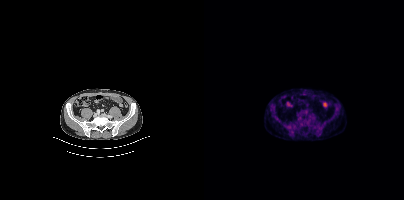
Findings: This slice has no annotated PSMA-avid lesion.
- Two-panel axial: CT | PSMA PET, [18F]PSMA-1007 tracer